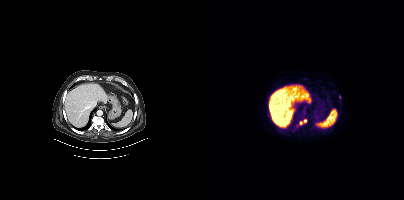
Technique: Left: CT. Right: PSMA PET, same axial level, 18F-PSMA tracer.
Findings: Coordinates are pixels of the whole 404×200 image, on the PET (right) panel. (showing 2 of 3 foci) PSMA-avid tumor lesion bounding box (x1, y1, x2, y2): x1=296 y1=119 x2=306 y2=126. Small PSMA-avid focus (2 to 4 PET voxels across) near (center x, center y): (339, 97).